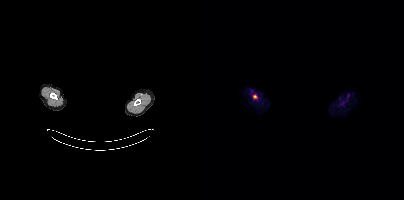
Findings: Coordinates are pixels of the whole 404×200 image, on the PET (right) panel. Small PSMA-avid focus (2 to 4 PET voxels across) near (center x, center y): (254, 96).
Technique: Left: CT. Right: PSMA PET, same axial level, 18F tracer.
Note: The face region was removed for patient privacy by blanking a rectangle over the head.